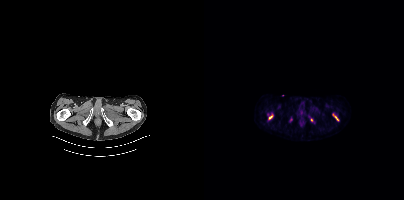
{"modality":"PSMA PET/CT","view":"axial","tracer":"[18F]PSMA-1007","image_size":[404,200],"boxes_on":"pet_panel","coord_format":"x0,y0,x1,y1","lesion_bboxes":[[268,114,273,119],[334,116,338,120]],"small_foci_centers":[[311,120]]}